The face region was removed for patient privacy by blanking a rectangle over the head. Left: CT. Right: PSMA PET, same axial level, [18F]PSMA-1007 tracer. Acquired on Siemens Biograph mCT Flow 20. Slice 360 of 397. PET matrix 200×200, 4.1 mm in-plane voxel size.
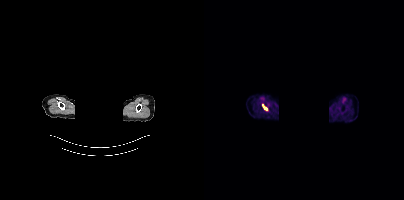
Coordinates are pixels of the whole 404×200 image, on the PET (right) panel. PSMA-avid tumor lesion bounding box (x0, y0)-(x1, y1): (262, 105)-(266, 109).